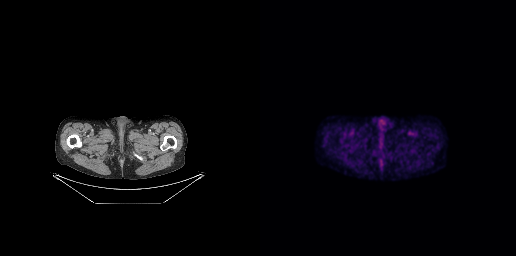
Paired axial CT (left) and PSMA PET (right), 18F-PSMA tracer. Acquired on GE Discovery 690. Slice position z = -929 mm. No PSMA-avid tumor lesions on this slice.